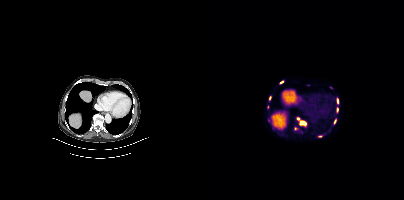
Coordinates are pixels of the whole 404×200 image, on the PET (right) panel. (showing 10 of 11 foci) PSMA-avid tumor lesion bounding boxes (x0, y0)-(x1, y1): (299, 121)-(306, 125) | (334, 119)-(336, 123) | (337, 99)-(338, 103) | (337, 108)-(338, 112). Small PSMA-avid foci (2 to 4 PET voxels across) near (center x, center y): (295, 128) | (269, 120) | (270, 97) | (281, 82) | (319, 136) | (297, 118).